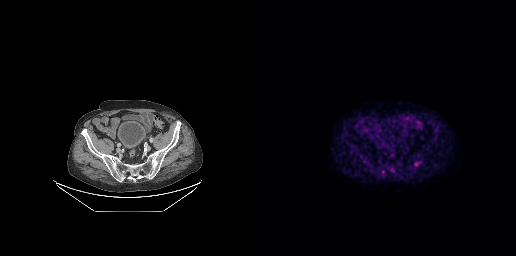
Coordinates are pixels of the whole 516×256 image, on the PET (right) panel. Small PSMA-avid focus (2 to 4 PET voxels across) near (center x, center y): (416, 164).